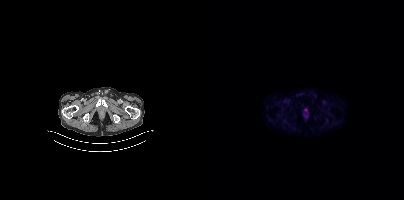
Paired axial CT (left) and PSMA PET (right), 18F-PSMA tracer. Acquired on Siemens Biograph mCT Flow 20. PET matrix 200×200, 4.1 mm in-plane voxel size. Negative for PSMA-avid disease on this slice.